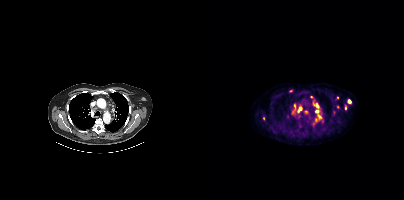
{"image_size":[404,200],"boxes_on":"pet_panel","coord_format":"x0,y0,x1,y1","partial":true,"lesion_bboxes":[[292,104,300,117],[315,109,322,119],[313,100,318,107],[312,119,316,125]],"small_foci_centers":[[305,111],[290,91],[349,101],[345,108],[263,118],[337,97],[287,116],[311,96],[337,106],[300,108]],"modality":"PSMA PET/CT","view":"axial","tracer":"18F-PSMA"}